- Two-panel axial: CT | PSMA PET, 68Ga-PSMA tracer
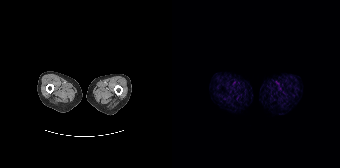
Findings: No PSMA-avid tumor lesions on this slice.